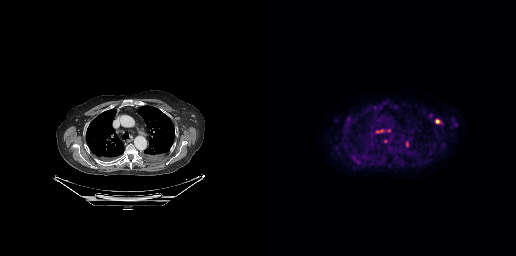
- Two-panel axial: CT | PSMA PET, 18F-PSMA tracer
- PET matrix 256×256, 2.7 mm in-plane voxel size
Findings: Coordinates are pixels of the whole 516×256 image, on the PET (right) panel. (showing 11 of 12 foci) PSMA-avid tumor lesion bounding boxes (x1, y1, x2, y2): x1=376 y1=129 x2=390 y2=133; x1=435 y1=119 x2=440 y2=124; x1=357 y1=160 x2=361 y2=164; x1=347 y1=116 x2=350 y2=120; x1=350 y1=155 x2=354 y2=159; x1=406 y1=141 x2=408 y2=146. Small PSMA-avid foci (2 to 4 PET voxels across) near (center x, center y): (395, 106); (385, 140); (374, 107); (453, 119); (455, 124).